Technique: Paired axial CT (left) and PSMA PET (right), [18F]PSMA-1007 tracer. acquired on GE Discovery 690.
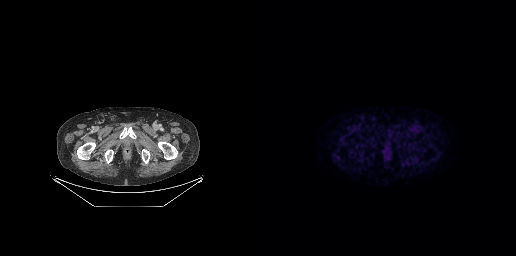
Findings: This slice has no annotated PSMA-avid lesion.